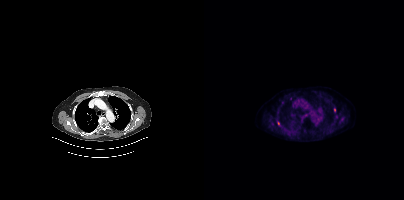
Technique: Two-panel axial: CT | PSMA PET, 18F tracer. PET matrix 200×200, 4.1 mm in-plane voxel size.
Findings: Coordinates are pixels of the whole 404×200 image, on the PET (right) panel. (showing 2 of 3 foci) Small PSMA-avid foci (2 to 4 PET voxels across) near (center x, center y): (278, 123) | (272, 123).